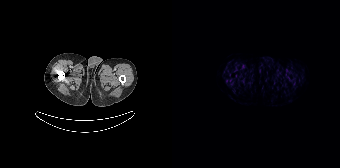
modality: PSMA PET/CT | tracer: 18F-PSMA | view: axial | PET matrix: 168×168
This slice has no annotated PSMA-avid lesion.